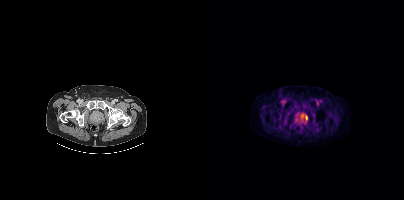
{"image_size":[404,200],"boxes_on":"pet_panel","coord_format":"x0,y0,x1,y1","lesion_bboxes":[[301,113,307,121]],"modality":"PSMA PET/CT","view":"axial","tracer":"18F"}